- Paired axial CT (left) and PSMA PET (right), 18F-PSMA tracer
- slice position z = -1567 mm
- PET matrix 200×200, 4.1 mm in-plane voxel size
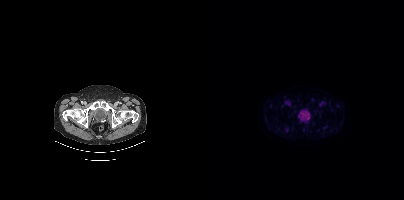
Findings: No tumor lesions annotated on this slice.